A rectangular block over the head has been blanked out for de-identification.
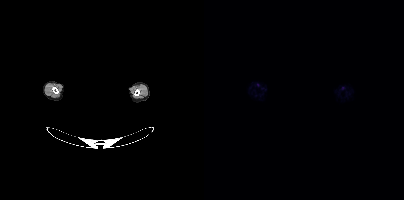
Negative for PSMA-avid disease on this slice.